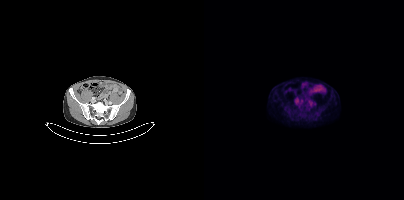
{"modality":"PSMA PET/CT","view":"axial","tracer":"[18F]PSMA-1007","image_size":[404,200],"boxes_on":"pet_panel","coord_format":"x0,y0,x1,y1","psma_avid_lesions":false}